Paired axial CT (left) and PSMA PET (right), [68Ga]Ga-PSMA-11 tracer. Acquired on GE Discovery 690. PET matrix 256×256, 2.7 mm in-plane voxel size.
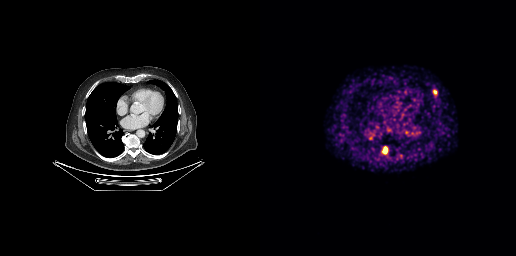
Coordinates are pixels of the whole 516×256 image, on the PET (right) panel. PSMA-avid tumor lesion bounding boxes:
| # | x0 | y0 | x1 | y1 |
|---|---|---|---|---|
| 1 | 383 | 147 | 387 | 153 |
Small PSMA-avid focus (2 to 4 PET voxels across) near (center x, center y): (435, 91).